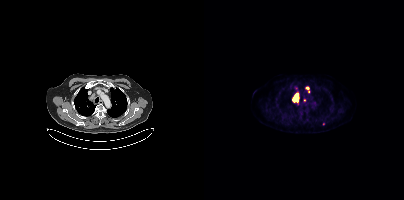
Paired axial CT (left) and PSMA PET (right), [18F]PSMA-1007 tracer. PET matrix 200×200, 4.1 mm in-plane voxel size.
Coordinates are pixels of the whole 404×200 image, on the PET (right) panel. PSMA-avid tumor lesion bounding boxes:
| # | x0 | y0 | x1 | y1 |
|---|---|---|---|---|
| 1 | 293 | 95 | 298 | 102 |
Small PSMA-avid foci (2 to 4 PET voxels across) near (center x, center y): (307, 87); (323, 123).